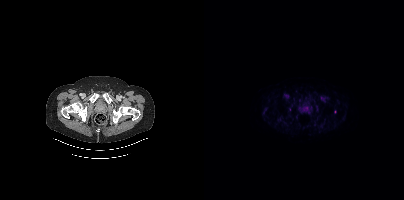
{"modality":"PSMA PET/CT","view":"axial","tracer":"18F","image_size":[404,200],"boxes_on":"pet_panel","coord_format":"x0,y0,x1,y1","partial":true,"lesion_bboxes":[]}